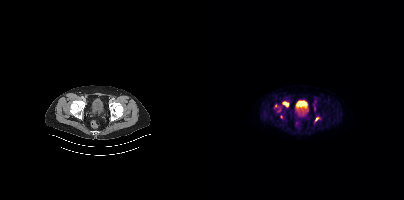
Paired axial CT (left) and PSMA PET (right), 18F-PSMA tracer. PET matrix 200×200, 4.1 mm in-plane voxel size.
Coordinates are pixels of the whole 404×200 image, on the PET (right) panel. PSMA-avid tumor lesion bounding boxes:
| # | x0 | y0 | x1 | y1 |
|---|---|---|---|---|
| 1 | 283 | 102 | 288 | 106 |
Small PSMA-avid focus (2 to 4 PET voxels across) near (center x, center y): (316, 119).